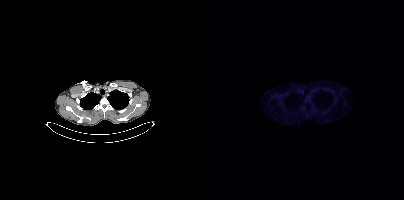
{"modality":"PSMA PET/CT","view":"axial","tracer":"[18F]PSMA-1007","image_size":[404,200],"boxes_on":"pet_panel","coord_format":"x0,y0,x1,y1","psma_avid_lesions":false}